Technique: Paired axial CT (left) and PSMA PET (right), [68Ga]Ga-PSMA-11 tracer. acquired on Siemens Biograph mCT Flow 20.
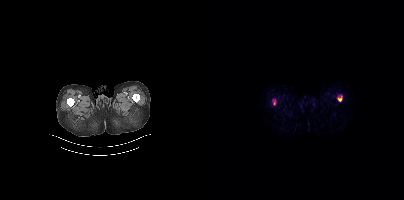
Findings: This slice has no annotated PSMA-avid lesion.